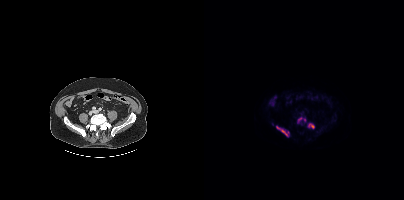
modality: PSMA PET/CT | tracer: 18F-PSMA | view: axial
Coordinates are pixels of the whole 404×200 image, on the PET (right) panel. (showing 4 of 6 foci) PSMA-avid tumor lesion bounding boxes (x1, y1, x2, y2): x1=276 y1=126 x2=287 y2=135; x1=309 y1=124 x2=314 y2=128. Small PSMA-avid foci (2 to 4 PET voxels across) near (center x, center y): (272, 124); (300, 118).